Left: CT. Right: PSMA PET, same axial level, 18F tracer. Slice position z = -1261 mm. PET matrix 200×200, 4.1 mm in-plane voxel size.
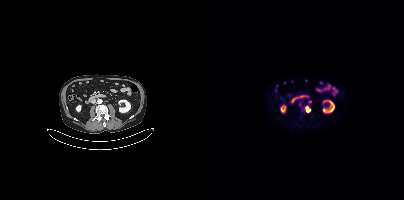
Coordinates are pixels of the whole 404×200 image, on the PET (right) panel. PSMA-avid tumor lesion bounding boxes (x0, y0)-(x1, y1): (305, 106)-(310, 111) | (308, 100)-(311, 104). Small PSMA-avid focus (2 to 4 PET voxels across) near (center x, center y): (299, 104).